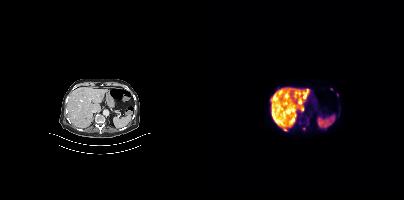
Coordinates are pixels of the whole 404×200 image, on the PET (right) panel. PSMA-avid tumor lesion bounding boxes (x0,y0,x1,y1): [280,108,289,113]; [272,113,276,118]. Small PSMA-avid foci (2 to 4 PET voxels across) near (center x, center y): (307, 90); (284, 129); (277, 108); (303, 128).